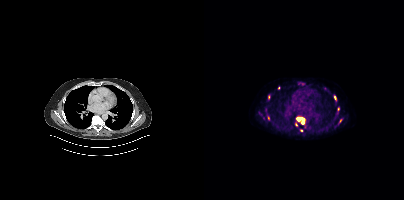
modality: PSMA PET/CT | tracer: 18F | view: axial | PET matrix: 200×200
Coordinates are pixels of the whole 404×200 image, on the PET (right) panel. (showing 5 of 8 foci) PSMA-avid tumor lesion bounding box (x0,y0,x1,y1): [296,116,305,124]. Small PSMA-avid foci (2 to 4 PET voxels across) near (center x, center y): (335, 97) (296, 124) (301, 130) (338, 109).